modality: PSMA PET/CT | tracer: 68Ga-PSMA | view: axial
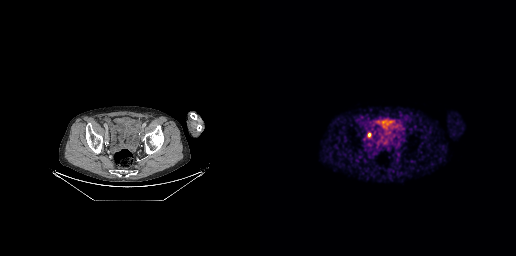
Only PSMA-avid lesion pieces thinner than 2 PET voxels on this slice (not listed).